Left: CT. Right: PSMA PET, same axial level, 18F tracer. Slice 350 of 409.
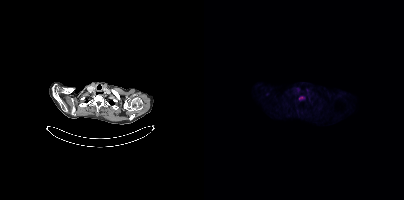
Coordinates are pixels of the whole 404×200 image, on the PET (right) panel. Small PSMA-avid focus (2 to 4 PET voxels across) near (center x, center y): (300, 98).